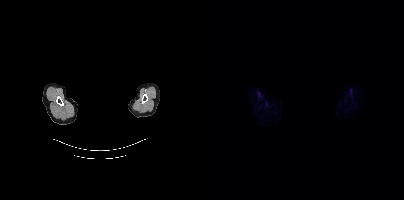
The face region was removed for patient privacy by blanking a rectangle over the head.
Negative for PSMA-avid disease on this slice.